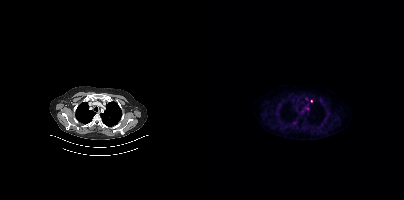
{"modality":"PSMA PET/CT","view":"axial","tracer":"18F","image_size":[404,200],"boxes_on":"pet_panel","coord_format":"x0,y0,x1,y1","lesion_bboxes":[],"small_foci_centers":[[311,100]]}